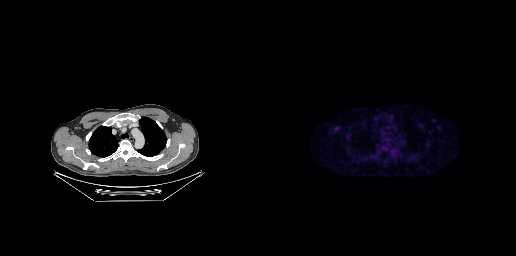
modality: PSMA PET/CT | tracer: [18F]PSMA-1007 | view: axial
Coordinates are pixels of the whole 516×256 image, on the PET (right) panel. PSMA-avid tumor lesion bounding box (x0, y0)-(x1, y1): (335, 127)-(339, 130).